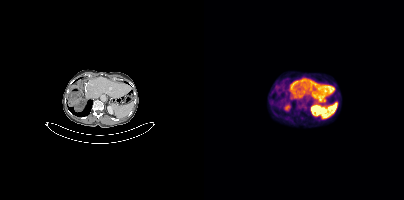
{"image_size":[404,200],"boxes_on":"pet_panel","coord_format":"x0,y0,x1,y1","psma_avid_lesions":false,"modality":"PSMA PET/CT","view":"axial","tracer":"18F-PSMA"}